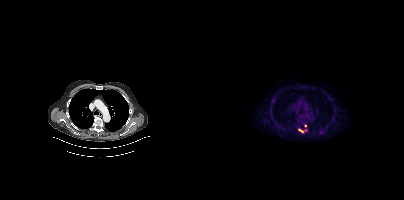
Coordinates are pixels of the whole 404×200 image, on the PET (right) panel. PSMA-avid tumor lesion bounding boxes:
| # | x0 | y0 | x1 | y1 |
|---|---|---|---|---|
| 1 | 298 | 128 | 306 | 132 |
Small PSMA-avid focus (2 to 4 PET voxels across) near (center x, center y): (305, 125).
Left: CT. Right: PSMA PET, same axial level, [18F]PSMA-1007 tracer. Acquired on Siemens Biograph mCT Flow 20.